Two-panel axial: CT | PSMA PET, 18F tracer. Slice position z = -858 mm. PET matrix 256×256, 2.7 mm in-plane voxel size.
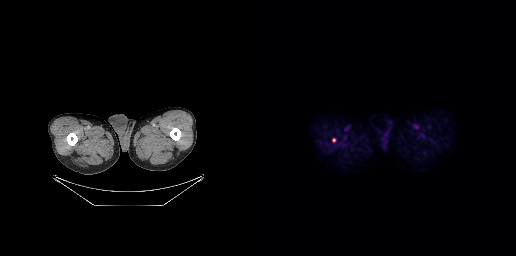
Negative for PSMA-avid disease on this slice.